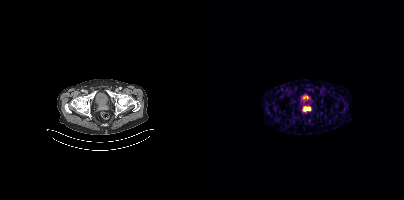
Coordinates are pixels of the whole 404×200 image, on the PET (right) panel. PSMA-avid tumor lesion bounding box (x0, y0)-(x1, y1): (303, 107)-(310, 111).